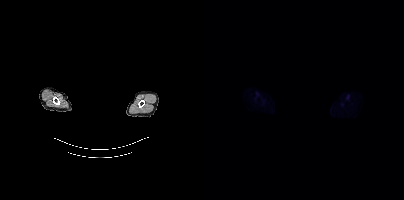
Technique: Left: CT. Right: PSMA PET, same axial level, [18F]PSMA-1007 tracer. slice position z = -882 mm.
Note: De-identified by setting a box covering the face to black before release.
Findings: No PSMA-avid tumor lesions on this slice.